Two-panel axial: CT | PSMA PET, 68Ga tracer. Acquired on GE Discovery 690. Slice position z = -1031 mm.
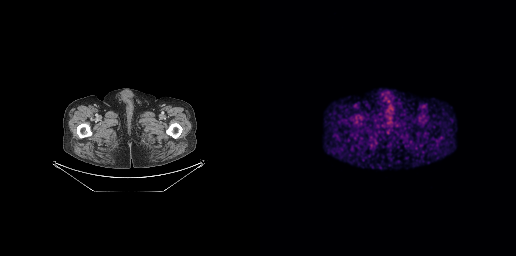
This slice has no annotated PSMA-avid lesion.